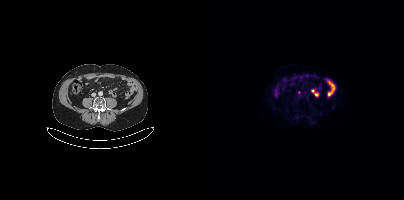
{"modality":"PSMA PET/CT","view":"axial","tracer":"18F","image_size":[404,200],"boxes_on":"pet_panel","coord_format":"x0,y0,x1,y1","lesion_bboxes":[],"small_foci_centers":[[299,92]]}